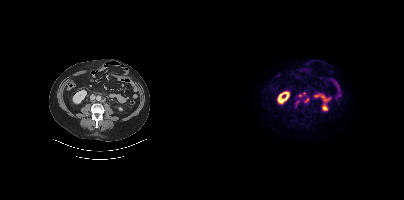
modality: PSMA PET/CT | tracer: 18F-PSMA | view: axial
Coordinates are pixels of the whole 404×200 image, on the PET (right) panel. Small PSMA-avid foci (2 to 4 PET voxels across) near (center x, center y): (299, 95) / (306, 100) / (297, 101) / (304, 93).